Left: CT. Right: PSMA PET, same axial level, 18F-PSMA tracer. Slice position z = -639 mm. PET matrix 200×200, 4.1 mm in-plane voxel size.
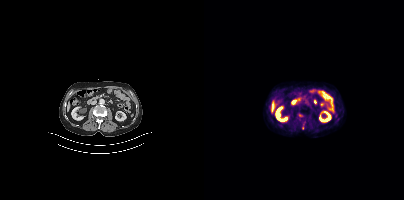
Coordinates are pixels of the whole 404×200 image, on the PET (right) panel. Small PSMA-avid focus (2 to 4 PET voxels across) near (center x, center y): (302, 128).